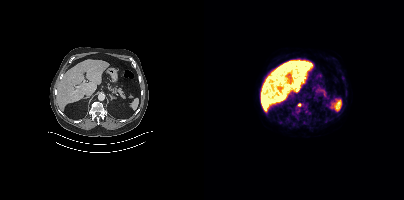
Two-panel axial: CT | PSMA PET, 18F-PSMA tracer. PET matrix 200×200, 4.1 mm in-plane voxel size. Coordinates are pixels of the whole 404×200 image, on the PET (right) panel. Small PSMA-avid focus (2 to 4 PET voxels across) near (center x, center y): (299, 104).